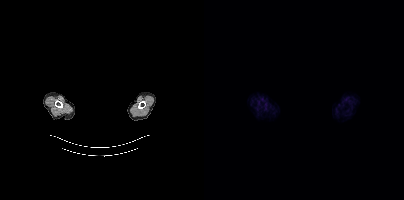
This slice has no annotated PSMA-avid lesion. Two-panel axial: CT | PSMA PET, [18F]PSMA-1007 tracer. PET matrix 200×200, 4.1 mm in-plane voxel size. De-identified by setting a box covering the face to black before release.